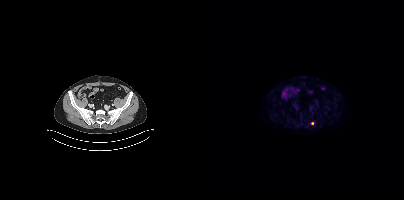
Coordinates are pixels of the whole 404×200 image, on the PET (right) panel. Small PSMA-avid focus (2 to 4 PET voxels across) near (center x, center y): (312, 123). Paired axial CT (left) and PSMA PET (right), 68Ga-PSMA tracer. Slice position z = -1648 mm.